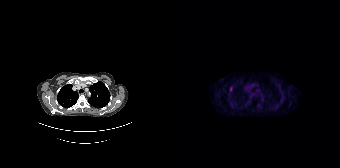
Coordinates are pixels of the whole 340×168 image, on the PET (right) panel. PSMA-avid tumor lesion bounding box (x0,y0,x1,y1): [230,87,232,91].